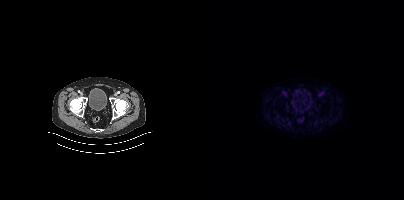
Negative for PSMA-avid disease on this slice. Left: CT. Right: PSMA PET, same axial level, [18F]PSMA-1007 tracer. Acquired on Siemens Biograph mCT Flow 20. Slice position z = -1008 mm.